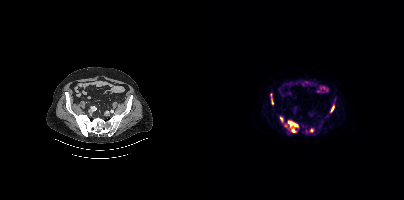
Two-panel axial: CT | PSMA PET, 18F tracer. Slice position z = -859 mm. PET matrix 200×200, 4.1 mm in-plane voxel size. Coordinates are pixels of the whole 404×200 image, on the PET (right) panel. PSMA-avid tumor lesion bounding boxes (x1, y1, x2, y2): x1=287 y1=120 x2=298 y2=132 / x1=330 y1=104 x2=334 y2=112 / x1=270 y1=93 x2=273 y2=104 / x1=280 y1=116 x2=283 y2=122 / x1=310 y1=128 x2=313 y2=132. Small PSMA-avid focus (2 to 4 PET voxels across) near (center x, center y): (286, 125).